Technique: Left: CT. Right: PSMA PET, same axial level, 68Ga-PSMA tracer. PET matrix 200×200, 4.1 mm in-plane voxel size.
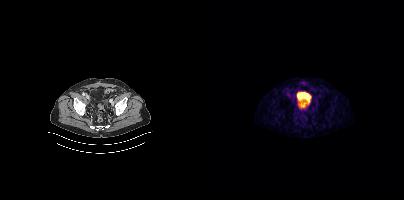
Findings: This slice has no annotated PSMA-avid lesion.